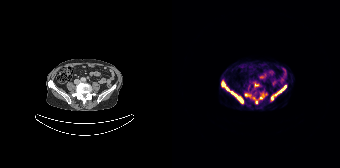
{"modality":"PSMA PET/CT","view":"axial","tracer":"68Ga","image_size":[340,168],"boxes_on":"pet_panel","coord_format":"x0,y0,x1,y1","partial":true,"lesion_bboxes":[[222,82,243,102],[275,85,286,95],[263,92,267,96],[244,93,248,97]],"small_foci_centers":[[272,97],[256,102],[261,97],[256,84]]}